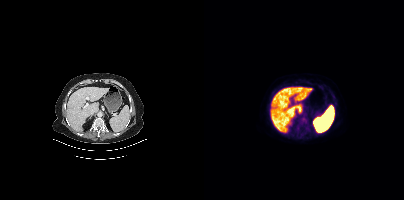
{"modality":"PSMA PET/CT","view":"axial","tracer":"18F-PSMA","image_size":[404,200],"boxes_on":"pet_panel","coord_format":"x0,y0,x1,y1","psma_avid_lesions":false}